- Left: CT. Right: PSMA PET, same axial level, 18F tracer
- acquired on Siemens Biograph mCT Flow 20
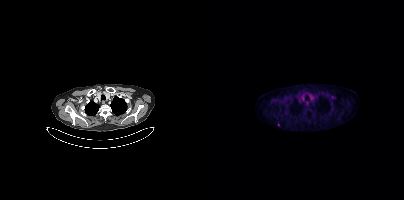
Findings: Coordinates are pixels of the whole 404×200 image, on the PET (right) panel. Small PSMA-avid focus (2 to 4 PET voxels across) near (center x, center y): (278, 124).